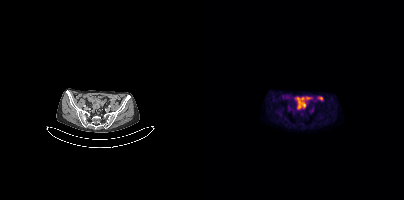
modality: PSMA PET/CT | tracer: [18F]PSMA-1007 | view: axial
Negative for PSMA-avid disease on this slice.